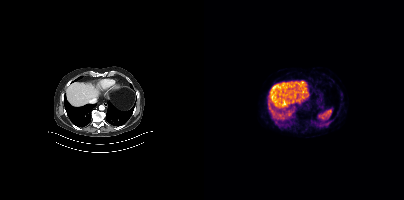
No PSMA-avid tumor lesions on this slice.